Technique: Two-panel axial: CT | PSMA PET, [68Ga]Ga-PSMA-11 tracer. acquired on Siemens Biograph mCT Flow 20. PET matrix 200×200, 4.1 mm in-plane voxel size.
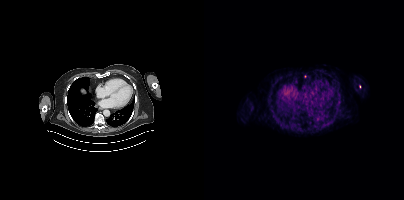
Findings: Only PSMA-avid lesion pieces thinner than 2 PET voxels on this slice (not listed).